Technique: Paired axial CT (left) and PSMA PET (right), 68Ga-PSMA tracer. acquired on Siemens Biograph mCT Flow 20. slice 235 of 444. PET matrix 200×200, 4.1 mm in-plane voxel size.
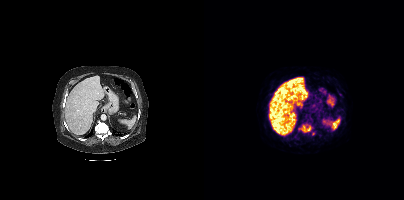
Findings: Coordinates are pixels of the whole 404×200 image, on the PET (right) panel. PSMA-avid tumor lesion bounding box (x0,y0,x1,y1): [299,125,311,132].